modality: PSMA PET/CT | tracer: [18F]PSMA-1007 | view: axial | PET matrix: 168×168
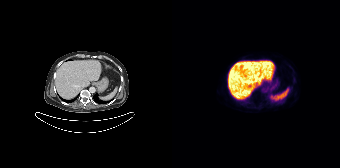
This slice has no annotated PSMA-avid lesion.